Technique: Two-panel axial: CT | PSMA PET, [18F]PSMA-1007 tracer. PET matrix 200×200, 4.1 mm in-plane voxel size.
Note: The face region was removed for patient privacy by blanking a rectangle over the head.
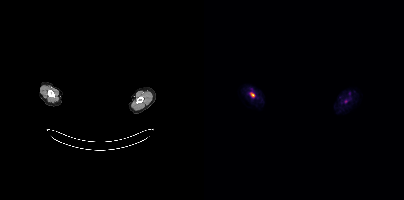
Findings: Coordinates are pixels of the whole 404×200 image, on the PET (right) panel. Small PSMA-avid focus (2 to 4 PET voxels across) near (center x, center y): (252, 94).